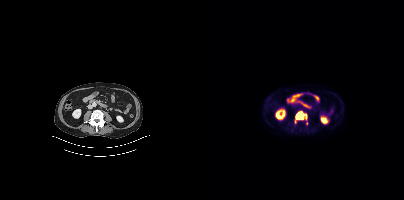
Technique: Two-panel axial: CT | PSMA PET, 18F tracer. slice position z = -728 mm. PET matrix 200×200, 4.1 mm in-plane voxel size.
Findings: Coordinates are pixels of the whole 404×200 image, on the PET (right) panel. (showing 1 of 3 foci) PSMA-avid tumor lesion bounding box (x0, y0)-(x1, y1): (296, 112)-(303, 119).